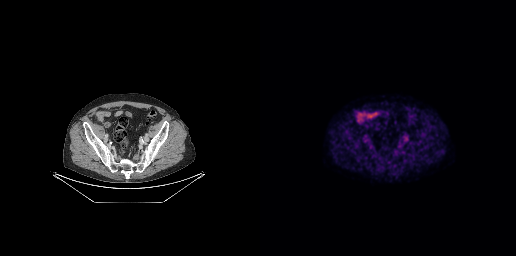
Findings: This slice has no annotated PSMA-avid lesion.
Technique: Two-panel axial: CT | PSMA PET, [18F]PSMA-1007 tracer. acquired on GE Discovery 690.